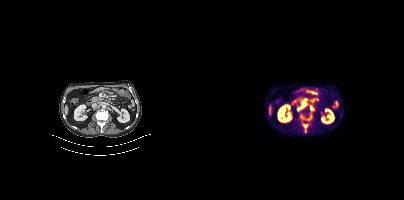
modality: PSMA PET/CT | tracer: 18F | view: axial | PET matrix: 200×200
Coordinates are pixels of the whole 404×200 image, on the PET (right) panel. (showing 4 of 5 foci) PSMA-avid tumor lesion bounding boxes (x0,y0,x1,y1): [302,122,308,132], [301,115,311,121], [297,102,306,110]. Small PSMA-avid focus (2 to 4 PET voxels across) near (center x, center y): (311, 108).